Paired axial CT (left) and PSMA PET (right), [18F]PSMA-1007 tracer. Acquired on Siemens Biograph mCT Flow 20. Slice 28 of 381.
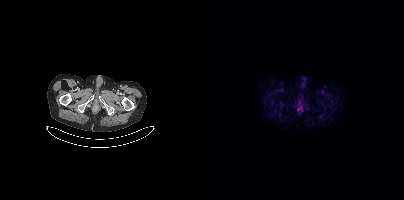
Negative for PSMA-avid disease on this slice.